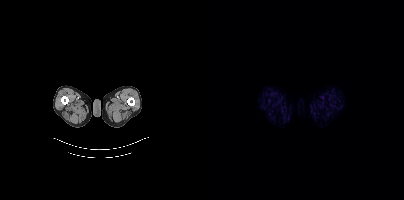
Paired axial CT (left) and PSMA PET (right), 18F tracer. PET matrix 200×200, 4.1 mm in-plane voxel size. No PSMA-avid tumor lesions on this slice.